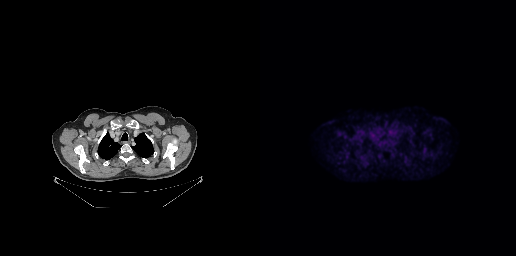
modality: PSMA PET/CT | tracer: [18F]PSMA-1007 | view: axial
No tumor lesions annotated on this slice.